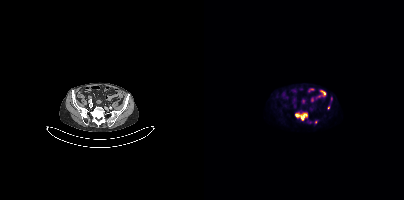
Technique: Paired axial CT (left) and PSMA PET (right), [18F]PSMA-1007 tracer. acquired on Siemens Biograph mCT Flow 20. slice 107 of 391. PET matrix 200×200, 4.1 mm in-plane voxel size.
Findings: Coordinates are pixels of the whole 404×200 image, on the PET (right) panel. (showing 2 of 3 foci) PSMA-avid tumor lesion bounding box (x0, y0)-(x1, y1): (295, 113)-(307, 120). Small PSMA-avid focus (2 to 4 PET voxels across) near (center x, center y): (328, 107).